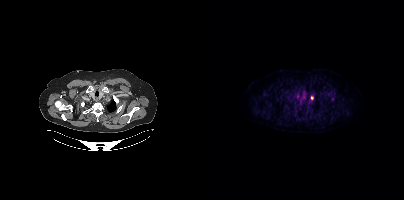
Coordinates are pixels of the whole 404×200 image, on the PET (right) panel. Small PSMA-avid focus (2 to 4 PET voxels across) near (center x, center y): (332, 98).